Technique: Paired axial CT (left) and PSMA PET (right), 18F-PSMA tracer. PET matrix 200×200, 4.1 mm in-plane voxel size.
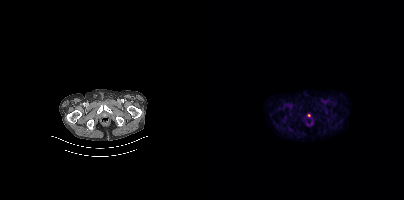
Findings: Coordinates are pixels of the whole 404×200 image, on the PET (right) panel. Small PSMA-avid focus (2 to 4 PET voxels across) near (center x, center y): (308, 115).